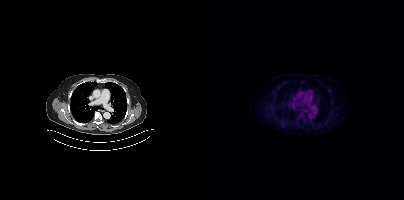
- Left: CT. Right: PSMA PET, same axial level, 18F tracer
- acquired on Siemens Biograph mCT Flow 20
- slice 279 of 389
- PET matrix 200×200, 4.1 mm in-plane voxel size
Findings: This slice has no annotated PSMA-avid lesion.